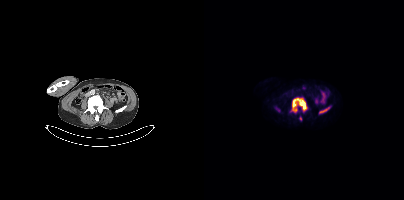
Left: CT. Right: PSMA PET, same axial level, 18F tracer. Slice position z = -1312 mm. PET matrix 200×200, 4.1 mm in-plane voxel size.
Coordinates are pixels of the whole 404×200 image, on the PET (right) panel. PSMA-avid tumor lesion bounding boxes:
| # | x0 | y0 | x1 | y1 |
|---|---|---|---|---|
| 1 | 291 | 98 | 307 | 112 |
| 2 | 319 | 107 | 329 | 113 |
Small PSMA-avid focus (2 to 4 PET voxels across) near (center x, center y): (300, 118).